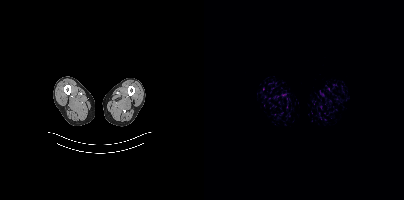
This slice has no annotated PSMA-avid lesion.
modality: PSMA PET/CT | tracer: 18F-PSMA | view: axial